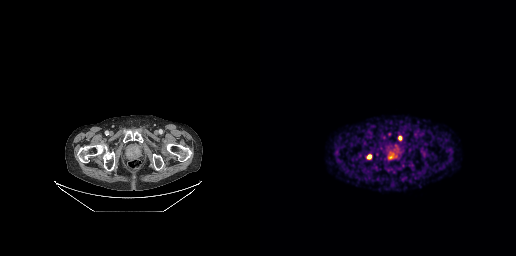
Coordinates are pixels of the whole 516×256 image, on the PET (right) panel. PSMA-avid tumor lesion bounding boxes:
| # | x0 | y0 | x1 | y1 |
|---|---|---|---|---|
| 1 | 388 | 151 | 396 | 159 |
| 2 | 367 | 154 | 371 | 159 |
| 3 | 398 | 136 | 401 | 140 |
Small PSMA-avid focus (2 to 4 PET voxels across) near (center x, center y): (399, 133).
Paired axial CT (left) and PSMA PET (right), [68Ga]Ga-PSMA-11 tracer. Acquired on GE Discovery 690. Slice 64 of 263.